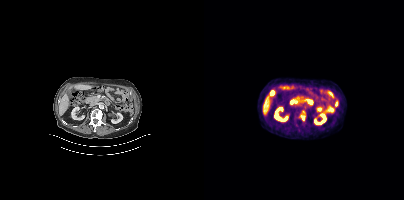
Technique: Two-panel axial: CT | PSMA PET, [18F]PSMA-1007 tracer. slice position z = -1310 mm. PET matrix 200×200, 4.1 mm in-plane voxel size.
Findings: Coordinates are pixels of the whole 404×200 image, on the PET (right) panel. PSMA-avid tumor lesion bounding box (x0, y0)-(x1, y1): (300, 111)-(305, 120).